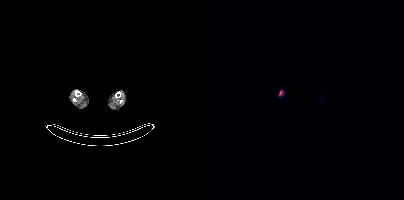
{"image_size":[404,200],"boxes_on":"pet_panel","coord_format":"x0,y0,x1,y1","lesion_bboxes":[[279,90,282,95]],"modality":"PSMA PET/CT","view":"axial","tracer":"18F"}